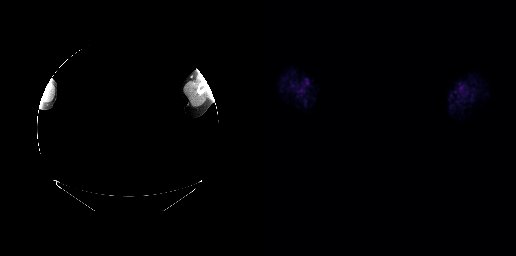
Technique: Left: CT. Right: PSMA PET, same axial level, [18F]PSMA-1007 tracer. slice position z = -14 mm. PET matrix 256×256, 2.7 mm in-plane voxel size.
Note: An anonymization step blacked out a rectangle over the head in this scan.
Findings: No tumor lesions annotated on this slice.